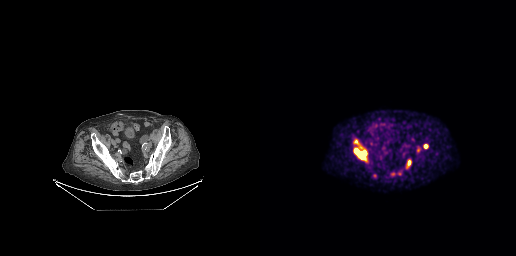
Technique: Paired axial CT (left) and PSMA PET (right), 18F tracer. slice position z = -588 mm. PET matrix 256×256, 2.7 mm in-plane voxel size.
Findings: Coordinates are pixels of the whole 516×256 image, on the PET (right) panel. PSMA-avid tumor lesion bounding boxes (x0,y0,x1,y1): [354,148,366,160]; [407,160,410,165]; [424,144,428,148]. Small PSMA-avid focus (2 to 4 PET voxels across) near (center x, center y): (356, 141).